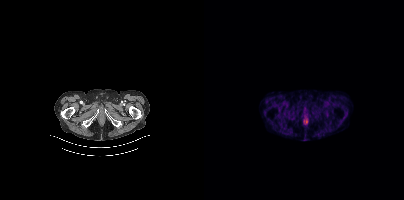
{"modality":"PSMA PET/CT","view":"axial","tracer":"68Ga-PSMA","image_size":[404,200],"boxes_on":"pet_panel","coord_format":"x0,y0,x1,y1","psma_avid_lesions":false}